Two-panel axial: CT | PSMA PET, 18F tracer. PET matrix 256×256, 2.7 mm in-plane voxel size.
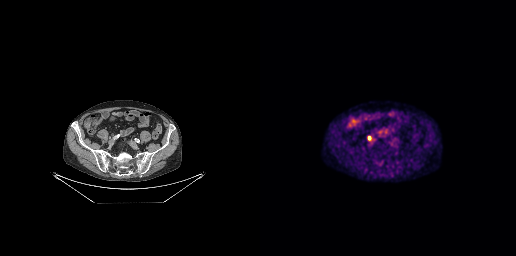
Coordinates are pixels of the whole 516×256 image, on the PET (right) panel. PSMA-avid tumor lesion bounding boxes:
| # | x0 | y0 | x1 | y1 |
|---|---|---|---|---|
| 1 | 368 | 136 | 371 | 140 |